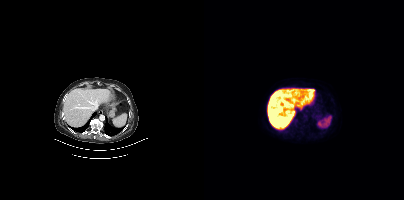
No tumor lesions annotated on this slice.